Paired axial CT (left) and PSMA PET (right), 18F tracer.
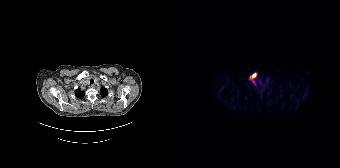
Coordinates are pixels of the whole 340×168 image, on the PET (right) panel. PSMA-avid tumor lesion bounding box (x0,y0,x1,y1): [249,72,256,84].